Technique: Left: CT. Right: PSMA PET, same axial level, 18F-PSMA tracer. slice position z = -437 mm.
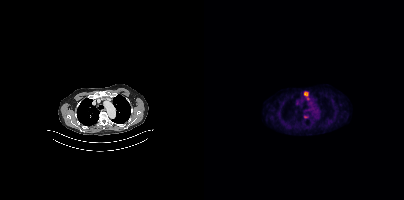
Findings: Coordinates are pixels of the whole 404×200 image, on the PET (right) panel. (showing 2 of 3 foci) PSMA-avid tumor lesion bounding box (x0,y0,x1,y1): [304,92,308,96]. Small PSMA-avid focus (2 to 4 PET voxels across) near (center x, center y): (307, 98).